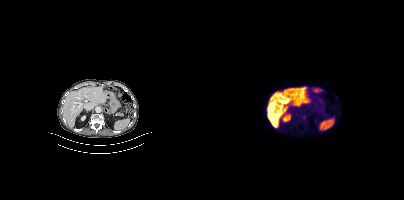
{"modality":"PSMA PET/CT","view":"axial","tracer":"18F","image_size":[404,200],"boxes_on":"pet_panel","coord_format":"x0,y0,x1,y1","psma_avid_lesions":false}